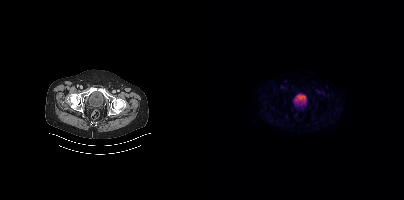
Negative for PSMA-avid disease on this slice.